Technique: Two-panel axial: CT | PSMA PET, 18F-PSMA tracer. acquired on Siemens Biograph mCT Flow 20. slice 17 of 427. PET matrix 200×200, 4.1 mm in-plane voxel size.
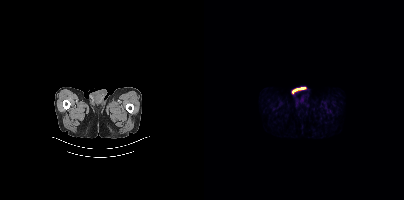
Findings: No tumor lesions annotated on this slice.